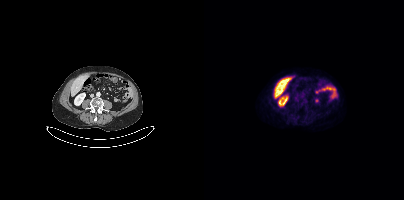
No tumor lesions annotated on this slice.